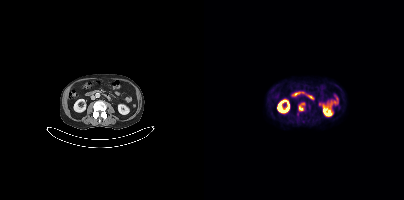
- Paired axial CT (left) and PSMA PET (right), [18F]PSMA-1007 tracer
Findings: Coordinates are pixels of the whole 404×200 image, on the PET (right) panel. PSMA-avid tumor lesion bounding box (x1, y1, x2, y2): x1=298 y1=103 x2=304 y2=110.